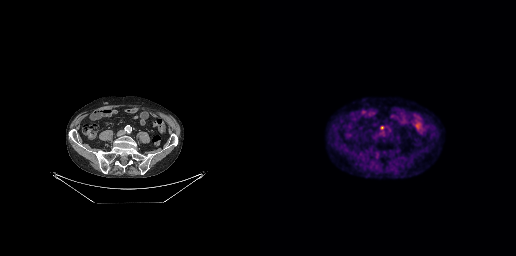
{"modality":"PSMA PET/CT","view":"axial","tracer":"[18F]PSMA-1007","image_size":[516,256],"boxes_on":"pet_panel","coord_format":"x0,y0,x1,y1","lesion_bboxes":[],"small_foci_centers":[[382,127]]}